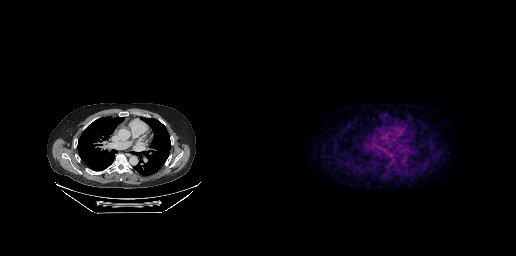
Paired axial CT (left) and PSMA PET (right), 18F-PSMA tracer. Acquired on GE Discovery 690. No PSMA-avid tumor lesions on this slice.